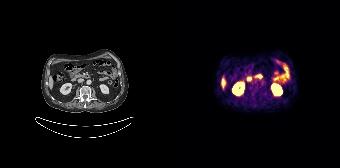
No tumor lesions annotated on this slice. Left: CT. Right: PSMA PET, same axial level, 68Ga-PSMA tracer. Acquired on Siemens Biograph 64-4R TruePoint.